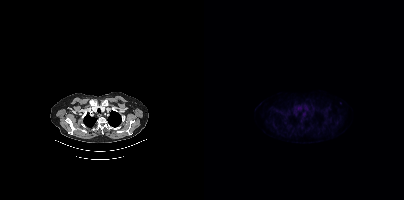
Paired axial CT (left) and PSMA PET (right), 18F tracer. This slice has no annotated PSMA-avid lesion.